modality: PSMA PET/CT | tracer: 18F | view: axial
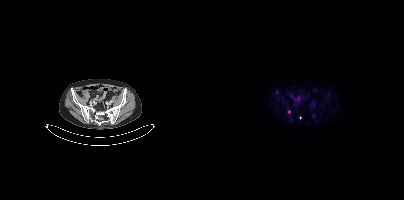
Coordinates are pixels of the whole 404×200 image, on the PET (right) panel. Small PSMA-avid foci (2 to 4 PET voxels across) near (center x, center y): (289, 111) / (300, 117).